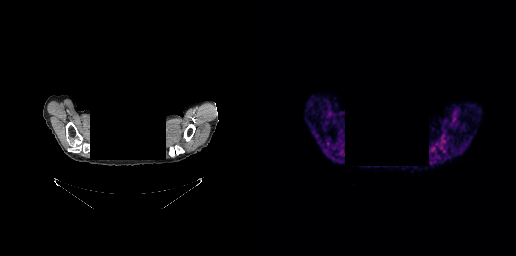
- facial anatomy redacted by setting a rectangular region of the head to black
- Left: CT. Right: PSMA PET, same axial level, [68Ga]Ga-PSMA-11 tracer
- slice 236 of 263
- PET matrix 256×256, 2.7 mm in-plane voxel size
Findings: No tumor lesions annotated on this slice.